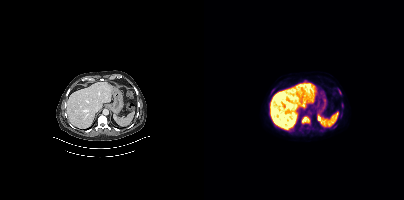
- Left: CT. Right: PSMA PET, same axial level, [18F]PSMA-1007 tracer
- acquired on Siemens Biograph mCT Flow 20
- PET matrix 200×200, 4.1 mm in-plane voxel size
Findings: Coordinates are pixels of the whole 404×200 image, on the PET (right) panel. (showing 4 of 5 foci) PSMA-avid tumor lesion bounding boxes (x0, y0)-(x1, y1): (301, 116)-(310, 124); (338, 89)-(341, 93). Small PSMA-avid foci (2 to 4 PET voxels across) near (center x, center y): (342, 106); (312, 128).